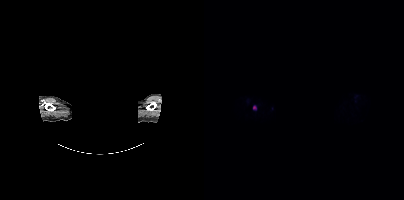
- a rectangle over the head was blacked out to remove identifiable facial features
- Left: CT. Right: PSMA PET, same axial level, [18F]PSMA-1007 tracer
- slice position z = -999 mm
Findings: Coordinates are pixels of the whole 404×200 image, on the PET (right) panel. PSMA-avid tumor lesion bounding box (x0,y0,x1,y1): [252,105,256,109].